Technique: Paired axial CT (left) and PSMA PET (right), 18F-PSMA tracer. slice 115 of 263. PET matrix 256×256, 2.7 mm in-plane voxel size.
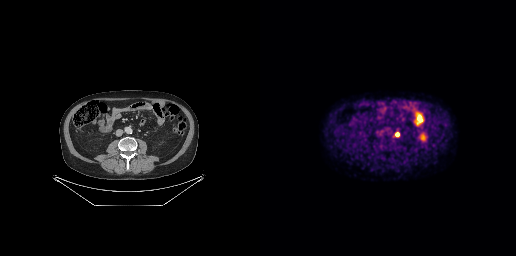
Findings: Coordinates are pixels of the whole 516×256 image, on the PET (right) panel. PSMA-avid tumor lesion bounding box (x0, y0)-(x1, y1): (395, 133)-(398, 137).